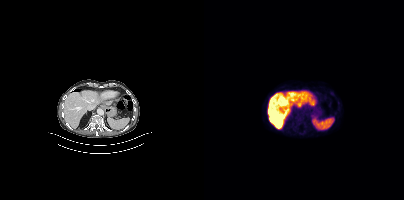
Paired axial CT (left) and PSMA PET (right), 18F tracer. Acquired on Siemens Biograph mCT Flow 20. PET matrix 200×200, 4.1 mm in-plane voxel size. Negative for PSMA-avid disease on this slice.